Technique: Paired axial CT (left) and PSMA PET (right), 18F tracer. acquired on Siemens Biograph mCT Flow 20. slice 306 of 354.
Note: Facial anatomy redacted by setting a rectangular region of the head to black.
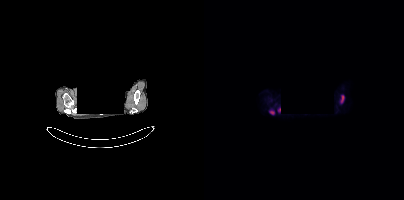
Findings: Coordinates are pixels of the whole 404×200 image, on the PET (right) panel. PSMA-avid tumor lesion bounding boxes (x0, y0)-(x1, y1): (341, 95)-(343, 102) | (270, 111)-(274, 114). Small PSMA-avid focus (2 to 4 PET voxels across) near (center x, center y): (279, 109).